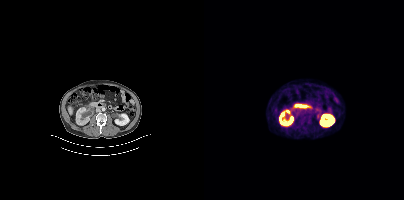
modality: PSMA PET/CT | tracer: [18F]PSMA-1007 | view: axial
Negative for PSMA-avid disease on this slice.